- Paired axial CT (left) and PSMA PET (right), 68Ga-PSMA tracer
- slice position z = -549 mm
- PET matrix 256×256, 2.7 mm in-plane voxel size
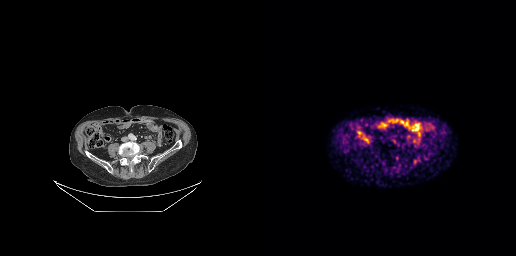
Findings: Coordinates are pixels of the whole 516×256 image, on the PET (right) panel. PSMA-avid tumor lesion bounding boxes (x0, y0)-(x1, y1): (413, 160)-(416, 164); (396, 156)-(398, 160).